- Two-panel axial: CT | PSMA PET, 18F-PSMA tracer
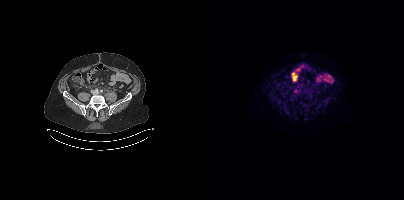
Findings: Coordinates are pixels of the whole 404×200 image, on the PET (right) panel. Small PSMA-avid foci (2 to 4 PET voxels across) near (center x, center y): (294, 96) | (305, 92).